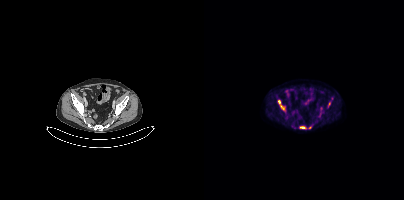
Left: CT. Right: PSMA PET, same axial level, 18F tracer. Acquired on Siemens Biograph mCT Flow 20. Slice position z = -206 mm. PET matrix 200×200, 4.1 mm in-plane voxel size.
Coordinates are pixels of the whole 404×200 image, on the PET (right) panel. PSMA-avid tumor lesion bounding boxes (partial; 2 more foci not listed):
| # | x0 | y0 | x1 | y1 |
|---|---|---|---|---|
| 1 | 278 | 100 | 285 | 110 |
| 2 | 300 | 126 | 305 | 128 |
| 3 | 328 | 102 | 330 | 106 |
Small PSMA-avid focus (2 to 4 PET voxels across) near (center x, center y): (309, 127).